Technique: Paired axial CT (left) and PSMA PET (right), 18F-PSMA tracer. slice 235 of 454.
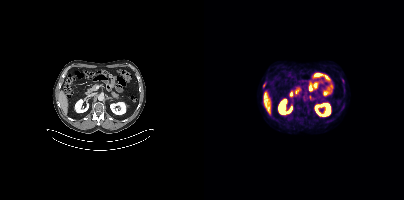
Findings: Coordinates are pixels of the whole 404×200 image, on the PET (right) panel. Small PSMA-avid focus (2 to 4 PET voxels across) near (center x, center y): (343, 80).